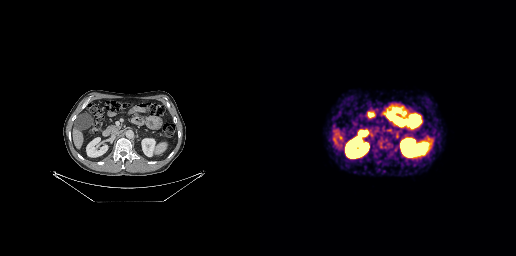
Technique: Left: CT. Right: PSMA PET, same axial level, 18F-PSMA tracer. slice 157 of 299. PET matrix 256×256, 2.7 mm in-plane voxel size.
Findings: Coordinates are pixels of the whole 516×256 image, on the PET (right) panel. PSMA-avid tumor lesion bounding box (x0,y0,x1,y1): [389,152,393,156]. Small PSMA-avid focus (2 to 4 PET voxels across) near (center x, center y): (378, 145).